Technique: Left: CT. Right: PSMA PET, same axial level, 18F tracer. slice 1 of 195. PET matrix 168×168, 4.1 mm in-plane voxel size.
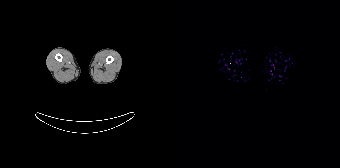
Findings: No tumor lesions annotated on this slice.